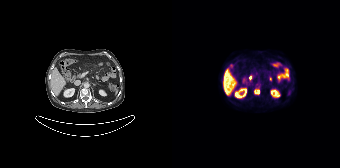
Coordinates are pixels of the whole 340×168 image, on the PET (right) panel. PSMA-avid tumor lesion bounding box (x1, y1, x2, y2): x1=254 y1=90 x2=259 y2=93. Paired axial CT (left) and PSMA PET (right), 18F-PSMA tracer. Acquired on Siemens Biograph 64-4R TruePoint. Slice position z = -1105 mm.